Two-panel axial: CT | PSMA PET, 18F tracer. PET matrix 200×200, 4.1 mm in-plane voxel size. Any black rectangle over the head is a privacy mask, not anatomy.
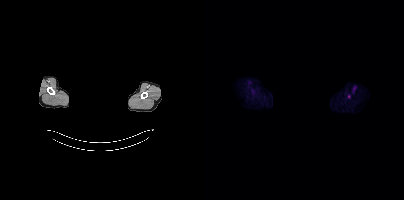
Coordinates are pixels of the whole 404×200 image, on the PET (right) panel. Small PSMA-avid focus (2 to 4 PET voxels across) near (center x, center y): (349, 96).